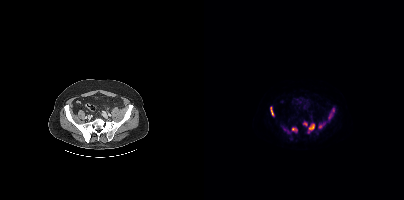
{"image_size":[404,200],"boxes_on":"pet_panel","coord_format":"x0,y0,x1,y1","partial":true,"lesion_bboxes":[[309,123,314,130],[270,106,274,116],[292,127,297,132],[303,122,307,125],[319,124,323,128],[329,113,331,118]],"small_foci_centers":[[333,109]],"modality":"PSMA PET/CT","view":"axial","tracer":"18F-PSMA"}